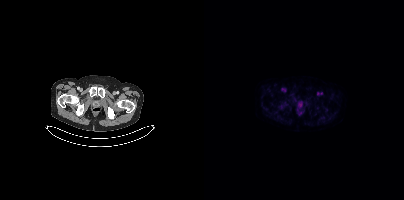
{"image_size":[404,200],"boxes_on":"pet_panel","coord_format":"x0,y0,x1,y1","psma_avid_lesions":false,"modality":"PSMA PET/CT","view":"axial","tracer":"18F-PSMA"}